Technique: Paired axial CT (left) and PSMA PET (right), 18F-PSMA tracer. acquired on GE Discovery 690.
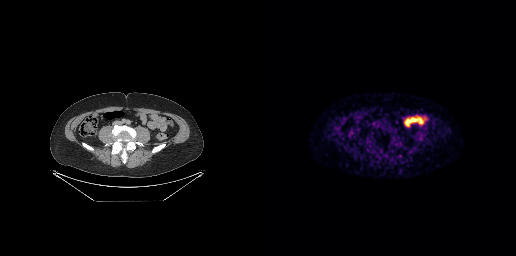
Findings: No PSMA-avid tumor lesions on this slice.